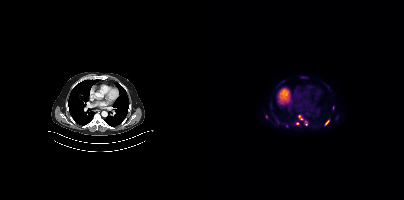
{"image_size":[404,200],"boxes_on":"pet_panel","coord_format":"x0,y0,x1,y1","partial":true,"lesion_bboxes":[[298,115,302,119],[325,120,329,124],[305,121,307,125]],"small_foci_centers":[[297,123],[266,116]],"modality":"PSMA PET/CT","view":"axial","tracer":"18F"}